Left: CT. Right: PSMA PET, same axial level, [18F]PSMA-1007 tracer. Slice position z = -922 mm. PET matrix 200×200, 4.1 mm in-plane voxel size. The face region was removed for patient privacy by blanking a rectangle over the head.
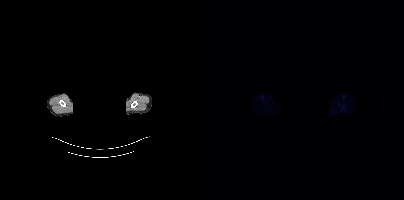
Negative for PSMA-avid disease on this slice.